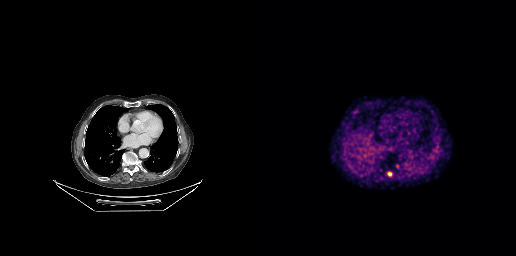
{"modality":"PSMA PET/CT","view":"axial","tracer":"[68Ga]Ga-PSMA-11","image_size":[516,256],"boxes_on":"pet_panel","coord_format":"x0,y0,x1,y1","lesion_bboxes":[],"small_foci_centers":[[389,173],[355,111]]}